modality: PSMA PET/CT | tracer: 18F-PSMA | view: axial
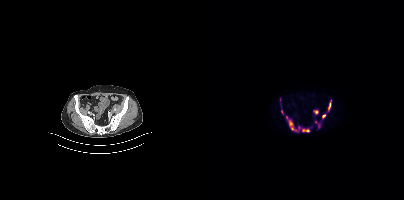
Coordinates are pixels of the whole 404×200 image, on the PET (right) panel. (showing 9 of 14 foci) PSMA-avid tumor lesion bounding boxes (x0, y0)-(x1, y1): (289, 120)-(296, 130) / (302, 129)-(309, 131) / (328, 103)-(330, 108). Small PSMA-avid foci (2 to 4 PET voxels across) near (center x, center y): (316, 112) / (323, 116) / (318, 125) / (282, 112) / (286, 117) / (315, 121).